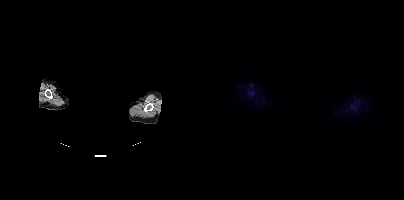
No tumor lesions annotated on this slice. Two-panel axial: CT | PSMA PET, [18F]PSMA-1007 tracer. Acquired on Siemens Biograph mCT Flow 20. Slice position z = -152 mm. Privacy masking over the head, with the pixels inside a rectangle set to black.